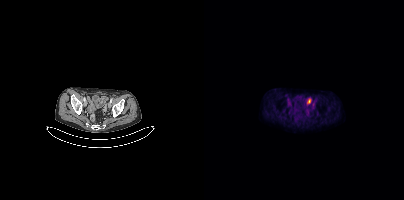
Technique: Left: CT. Right: PSMA PET, same axial level, [18F]PSMA-1007 tracer. PET matrix 200×200, 4.1 mm in-plane voxel size.
Findings: Negative for PSMA-avid disease on this slice.